modality: PSMA PET/CT | tracer: [18F]PSMA-1007 | view: axial
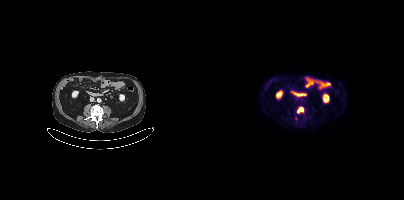
Coordinates are pixels of the whole 404×200 image, on the PET (right) panel. PSMA-avid tumor lesion bounding box (x0,y0,x1,y1): [297,107,303,112].